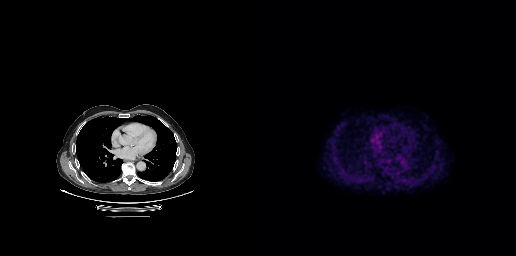
{"modality":"PSMA PET/CT","view":"axial","tracer":"18F","image_size":[516,256],"boxes_on":"pet_panel","coord_format":"x0,y0,x1,y1","lesion_bboxes":[[387,172,391,174]]}